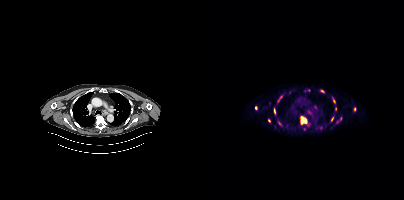
{"modality":"PSMA PET/CT","view":"axial","tracer":"[18F]PSMA-1007","image_size":[404,200],"boxes_on":"pet_panel","coord_format":"x0,y0,x1,y1","partial":true,"lesion_bboxes":[[300,116,306,124],[277,95,282,102],[333,98,335,103],[320,90,324,92],[331,117,333,121],[274,108,275,112]],"small_foci_centers":[[315,106],[255,107],[354,109],[335,109],[310,111],[340,118],[269,120],[279,123]]}